Paired axial CT (left) and PSMA PET (right), 68Ga-PSMA tracer. Acquired on Siemens Biograph mCT Flow 20. PET matrix 200×200, 4.1 mm in-plane voxel size.
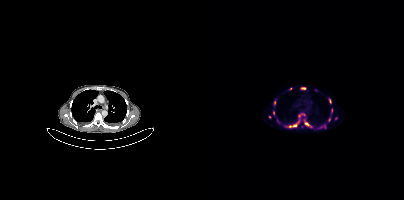
Coordinates are pixels of the whole 404×200 image, on the PET (right) panel. PSMA-avid tumor lesion bounding boxes (partial; 4 more foci not listed):
| # | x0 | y0 | x1 | y1 |
|---|---|---|---|---|
| 1 | 293 | 121 | 299 | 126 |
| 2 | 329 | 99 | 331 | 103 |
| 3 | 301 | 87 | 305 | 89 |
| 4 | 274 | 100 | 275 | 105 |
Small PSMA-avid foci (2 to 4 PET voxels across) near (center x, center y): (303, 114); (273, 112); (306, 124); (299, 116); (290, 88); (329, 119); (290, 126).